Any black rectangle over the head is a privacy mask, not anatomy. Left: CT. Right: PSMA PET, same axial level, [68Ga]Ga-PSMA-11 tracer. Slice 432 of 444. PET matrix 200×200, 4.1 mm in-plane voxel size.
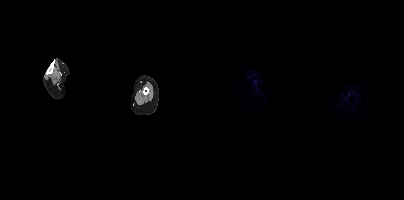
Negative for PSMA-avid disease on this slice.